Technique: Paired axial CT (left) and PSMA PET (right), 18F-PSMA tracer. acquired on Siemens Biograph mCT Flow 20.
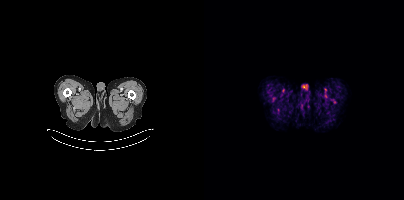
Findings: Negative for PSMA-avid disease on this slice.